deidentification: head region blacked out before release | modality: PSMA PET/CT | tracer: 18F | view: axial
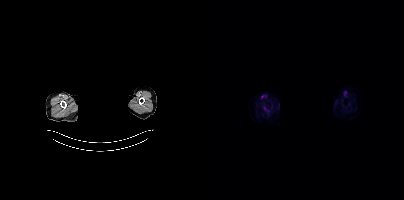
No PSMA-avid tumor lesions on this slice.